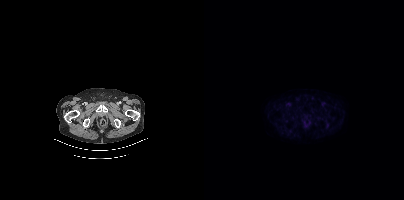
No tumor lesions annotated on this slice.
modality: PSMA PET/CT | tracer: 18F-PSMA | view: axial